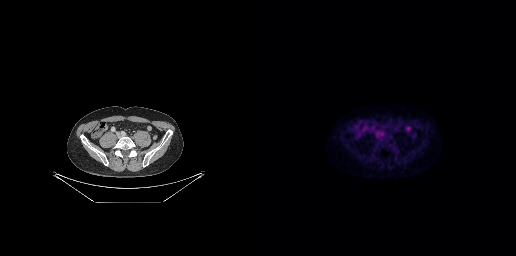
Paired axial CT (left) and PSMA PET (right), 18F-PSMA tracer. Acquired on GE Discovery 690. Slice 97 of 263. PET matrix 256×256, 2.7 mm in-plane voxel size. Only PSMA-avid lesion pieces thinner than 2 PET voxels on this slice (not listed).